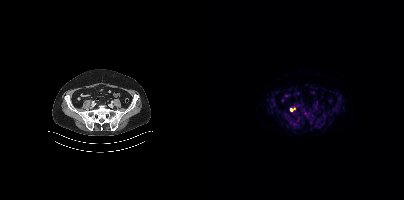
Coordinates are pixels of the whole 404×200 image, on the PET (right) panel. PSMA-avid tumor lesion bounding boxes:
| # | x0 | y0 | x1 | y1 |
|---|---|---|---|---|
| 1 | 290 | 108 | 295 | 111 |
Left: CT. Right: PSMA PET, same axial level, 18F-PSMA tracer. Slice 125 of 433.